modality: PSMA PET/CT | tracer: [18F]PSMA-1007 | view: axial
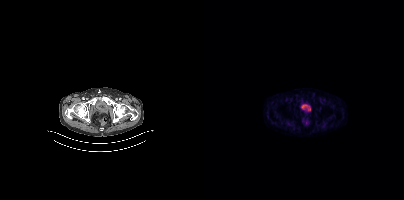
No tumor lesions annotated on this slice.